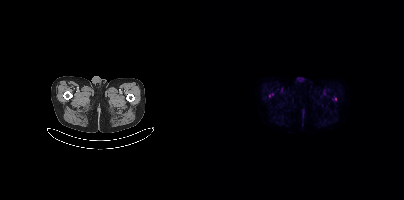
Only PSMA-avid lesion pieces thinner than 2 PET voxels on this slice (not listed).